Left: CT. Right: PSMA PET, same axial level, [18F]PSMA-1007 tracer.
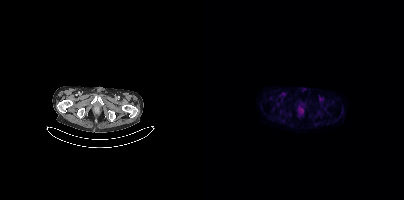
No tumor lesions annotated on this slice.